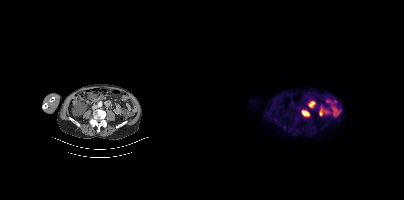
Paired axial CT (left) and PSMA PET (right), 18F tracer. Slice 157 of 411. Coordinates are pixels of the whole 404×200 image, on the PET (right) panel. PSMA-avid tumor lesion bounding box (x1, y1, x2, y2): x1=301 y1=110 x2=309 y2=116. Small PSMA-avid focus (2 to 4 PET voxels across) near (center x, center y): (275, 119).